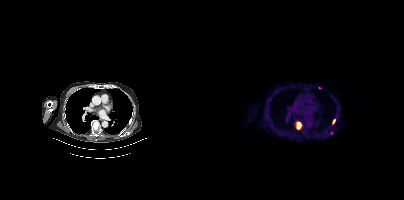
Technique: Paired axial CT (left) and PSMA PET (right), 18F tracer. acquired on Siemens Biograph mCT Flow 20. slice 283 of 411. PET matrix 200×200, 4.1 mm in-plane voxel size.
Findings: Coordinates are pixels of the whole 404×200 image, on the PET (right) panel. PSMA-avid tumor lesion bounding boxes (x1, y1, x2, y2): x1=296 y1=122 x2=301 y2=129; x1=332 y1=119 x2=335 y2=124. Small PSMA-avid foci (2 to 4 PET voxels across) near (center x, center y): (331, 132); (319, 87).